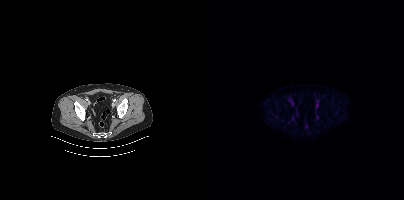
Left: CT. Right: PSMA PET, same axial level, 18F tracer. Acquired on Siemens Biograph mCT Flow 20. Slice 96 of 442. No tumor lesions annotated on this slice.